An anonymization step blacked out a rectangle over the head in this scan. Paired axial CT (left) and PSMA PET (right), 18F-PSMA tracer. Acquired on Siemens Biograph mCT Flow 20.
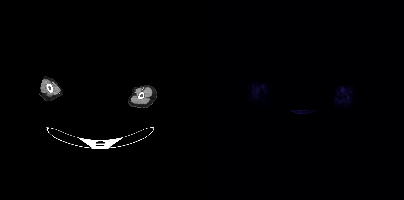
Negative for PSMA-avid disease on this slice.